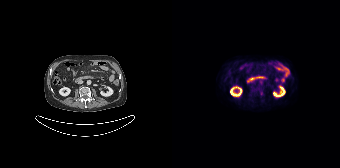
- Paired axial CT (left) and PSMA PET (right), 18F tracer
- acquired on Siemens Biograph 64-4R TruePoint
- slice position z = -1165 mm
- PET matrix 168×168, 4.1 mm in-plane voxel size
Findings: Coordinates are pixels of the whole 340×168 image, on the PET (right) panel. Small PSMA-avid focus (2 to 4 PET voxels across) near (center x, center y): (261, 93).